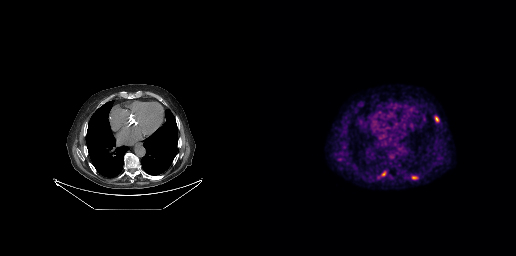
Technique: Two-panel axial: CT | PSMA PET, 18F tracer.
Findings: Coordinates are pixels of the whole 516×256 image, on the PET (right) panel. PSMA-avid tumor lesion bounding boxes (x0, y0)-(x1, y1): (435, 116)-(438, 121); (412, 177)-(416, 178). Small PSMA-avid foci (2 to 4 PET voxels across) near (center x, center y): (383, 174); (340, 159).